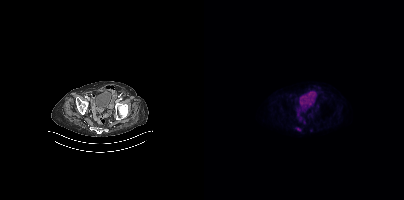
Coordinates are pixels of the whole 404×200 image, on the PET (right) panel. PSMA-avid tumor lesion bounding boxes:
| # | x0 | y0 | x1 | y1 |
|---|---|---|---|---|
| 1 | 296 | 128 | 300 | 130 |
Small PSMA-avid focus (2 to 4 PET voxels across) near (center x, center y): (311, 130).
Paired axial CT (left) and PSMA PET (right), 18F tracer.